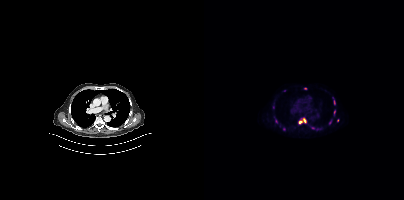
Technique: Two-panel axial: CT | PSMA PET, 18F tracer.
Findings: Coordinates are pixels of the whole 404×200 image, on the PET (right) panel. (showing 3 of 6 foci) Small PSMA-avid foci (2 to 4 PET voxels across) near (center x, center y): (300, 122) | (304, 120) | (284, 129).